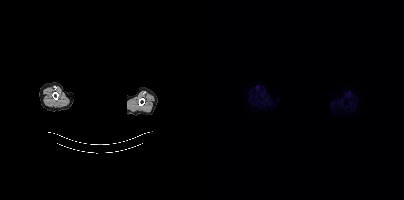
{"image_size":[404,200],"boxes_on":"pet_panel","coord_format":"x0,y0,x1,y1","psma_avid_lesions":false,"redaction":"privacy mask over head","modality":"PSMA PET/CT","view":"axial","tracer":"18F-PSMA"}